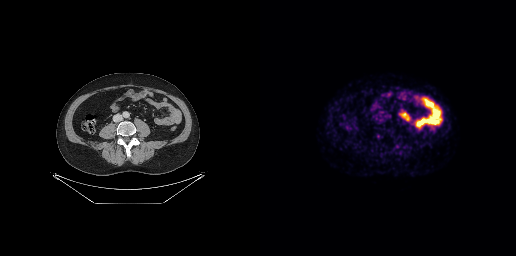
modality: PSMA PET/CT | tracer: 68Ga-PSMA | view: axial | PET matrix: 256×256
No tumor lesions annotated on this slice.